Technique: Left: CT. Right: PSMA PET, same axial level, 68Ga-PSMA tracer. slice position z = -867 mm.
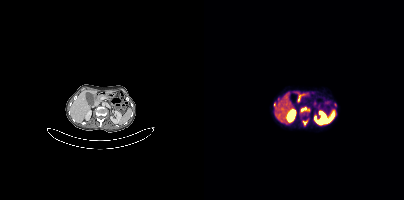
Findings: Coordinates are pixels of the whole 404×200 image, on the PET (right) panel. PSMA-avid tumor lesion bounding boxes (x0,y0,x1,y1): [301,107,309,111], [303,120,307,125]. Small PSMA-avid foci (2 to 4 PET voxels across) near (center x, center y): (335, 104), (274, 104).